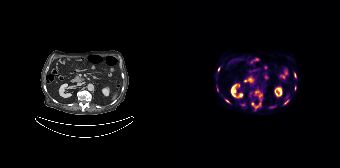
modality: PSMA PET/CT | tracer: 18F | view: axial | PET matrix: 168×168
Coordinates are pixels of the whole 340×168 image, on the PET (right) panel. PSMA-avid tumor lesion bounding boxes (x0,y0,x1,y1): [252,103,260,108], [255,91,262,97], [225,99,229,102], [294,73,296,77], [284,100,288,104]. Small PSMA-avid foci (2 to 4 PET voxels across) near (center x, center y): (218, 69), (295, 87), (217, 89), (243, 104).